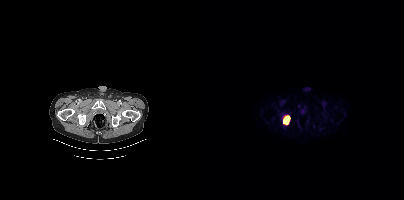
Coordinates are pixels of the whole 404×200 image, on the PET (right) panel. PSMA-avid tumor lesion bounding box (x1, y1, x2, y2): x1=283 y1=115 x2=289 y2=123.